An anonymization step blacked out a rectangle over the head in this scan. Paired axial CT (left) and PSMA PET (right), [68Ga]Ga-PSMA-11 tracer. Acquired on Siemens Biograph 64-4R TruePoint.
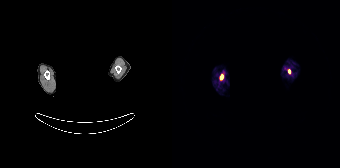
Coordinates are pixels of the whole 340×168 image, on the PET (right) panel. PSMA-avid tumor lesion bounding boxes:
| # | x0 | y0 | x1 | y1 |
|---|---|---|---|---|
| 1 | 220 | 74 | 223 | 79 |
Small PSMA-avid focus (2 to 4 PET voxels across) near (center x, center y): (289, 71).